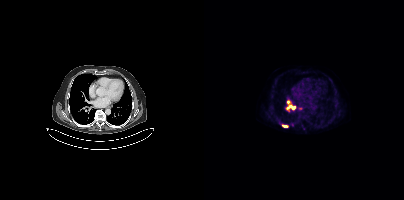
Findings: Coordinates are pixels of the whole 404×200 image, on the PET (right) panel. (showing 2 of 3 foci) PSMA-avid tumor lesion bounding box (x0,y0,x1,y1): [283,125,287,127]. Small PSMA-avid focus (2 to 4 PET voxels across) near (center x, center y): (293, 107).
Technique: Left: CT. Right: PSMA PET, same axial level, 18F-PSMA tracer. PET matrix 200×200, 4.1 mm in-plane voxel size.